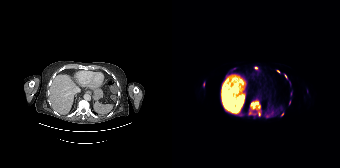
Coordinates are pixels of the whole 340×168 image, on the PET (right) panel. PSMA-avid tumor lesion bounding boxes (partial; 2 more foci not listed):
| # | x0 | y0 | x1 | y1 |
|---|---|---|---|---|
| 1 | 249 | 100 | 260 | 116 |
| 2 | 284 | 74 | 287 | 78 |
Small PSMA-avid foci (2 to 4 PET voxels across) near (center x, center y): (278, 71); (256, 67); (203, 84); (282, 114); (289, 102).
Two-panel axial: CT | PSMA PET, 18F tracer. Acquired on Siemens Biograph 64-4R TruePoint. PET matrix 168×168, 4.1 mm in-plane voxel size.